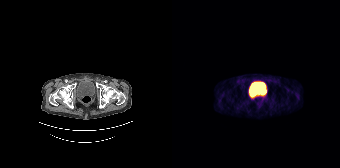
No tumor lesions annotated on this slice.
modality: PSMA PET/CT | tracer: [68Ga]Ga-PSMA-11 | view: axial